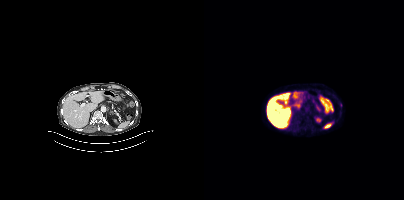
Findings: Coordinates are pixels of the whole 404×200 image, on the PET (right) panel. Small PSMA-avid focus (2 to 4 PET voxels across) near (center x, center y): (341, 104).
- Two-panel axial: CT | PSMA PET, 18F-PSMA tracer
- acquired on Siemens Biograph mCT Flow 20
- slice position z = -670 mm
- PET matrix 200×200, 4.1 mm in-plane voxel size